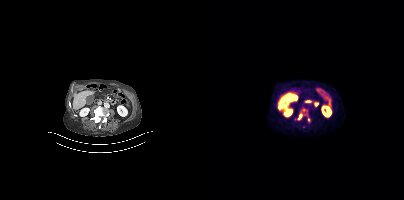
Coordinates are pixels of the whole 404×200 image, on the PET (right) panel. PSMA-avid tumor lesion bounding box (x0,y0,x1,y1): [297,108,310,121].